Two-panel axial: CT | PSMA PET, [18F]PSMA-1007 tracer. Slice position z = -1044 mm.
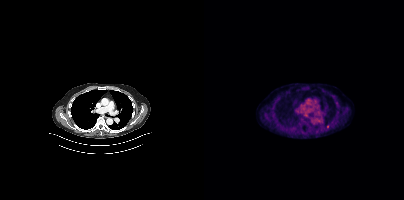
Coordinates are pixels of the whole 404×200 image, on the PET (right) panel. PSMA-avid tumor lesion bounding boxes (x1, y1, x2, y2): x1=316 y1=119 x2=320 y2=121 | x1=326 y1=125 x2=329 y2=129.